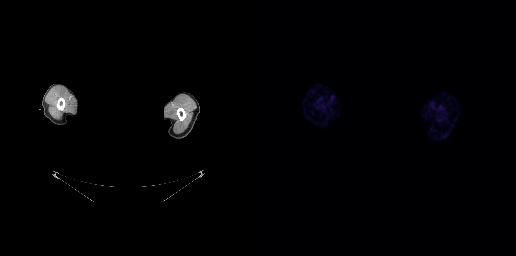
This slice has no annotated PSMA-avid lesion. The face region was removed for patient privacy by blanking a rectangle over the head. Two-panel axial: CT | PSMA PET, 18F-PSMA tracer. PET matrix 256×256, 2.7 mm in-plane voxel size.